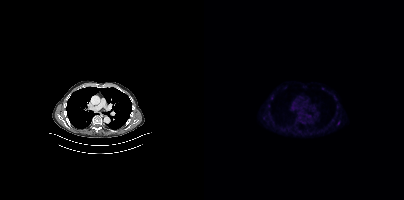
{"image_size":[404,200],"boxes_on":"pet_panel","coord_format":"x0,y0,x1,y1","psma_avid_lesions":false,"modality":"PSMA PET/CT","view":"axial","tracer":"[18F]PSMA-1007"}